- Paired axial CT (left) and PSMA PET (right), [18F]PSMA-1007 tracer
- PET matrix 256×256, 2.7 mm in-plane voxel size
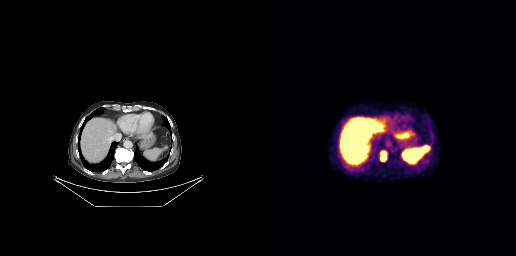
Findings: Coordinates are pixels of the whole 516×256 image, on the PET (right) panel. PSMA-avid tumor lesion bounding box (x0,y0,x1,y1): [381,153,385,161].